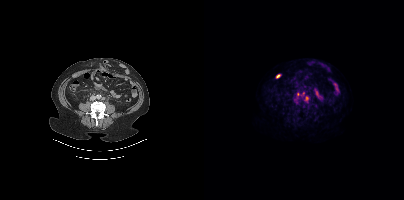
{"modality":"PSMA PET/CT","view":"axial","tracer":"18F-PSMA","image_size":[404,200],"boxes_on":"pet_panel","coord_format":"x0,y0,x1,y1","lesion_bboxes":[[297,91,305,97]]}